Paired axial CT (left) and PSMA PET (right), [18F]PSMA-1007 tracer. Slice 344 of 429.
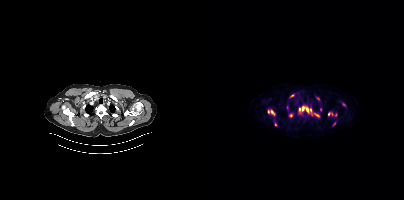
Coordinates are pixels of the whole 404×200 image, on the PET (right) panel. (showing 11 of 15 foci) PSMA-avid tumor lesion bounding boxes (x1, y1, x2, y2): x1=268 y1=110 x2=275 y2=115 / x1=314 y1=113 x2=319 y2=117 / x1=307 y1=108 x2=311 y2=112. Small PSMA-avid foci (2 to 4 PET voxels across) near (center x, center y): (317, 98) / (291, 115) / (302, 108) / (320, 109) / (328, 114) / (275, 124) / (292, 95) / (334, 123).